Paired axial CT (left) and PSMA PET (right), [18F]PSMA-1007 tracer. Slice position z = -1142 mm. PET matrix 200×200, 4.1 mm in-plane voxel size.
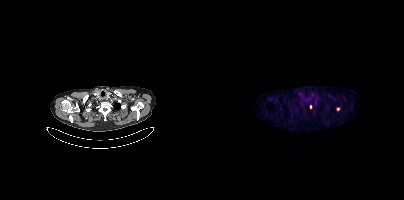
Coordinates are pixels of the whole 404×200 image, on the PET (right) panel. Small PSMA-avid focus (2 to 4 PET voxels across) near (center x, center y): (310, 106).